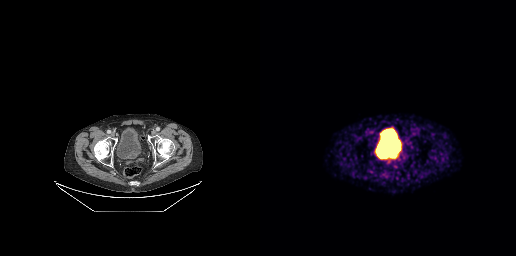
Paired axial CT (left) and PSMA PET (right), [68Ga]Ga-PSMA-11 tracer. Slice 74 of 263. PET matrix 256×256, 2.7 mm in-plane voxel size. Coordinates are pixels of the whole 516×256 image, on the PET (right) panel. PSMA-avid tumor lesion bounding box (x0, y0)-(x1, y1): (387, 154)-(397, 158).